Paired axial CT (left) and PSMA PET (right), 68Ga tracer. Slice position z = -830 mm. PET matrix 168×168, 4.1 mm in-plane voxel size.
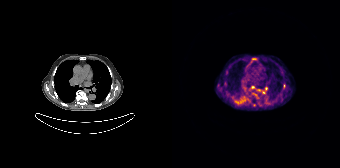
Coordinates are pixels of the whole 340×168 image, on the PET (right) panel. PSMA-avid tumor lesion bounding boxes (partial; 1 more focus not listed):
| # | x0 | y0 | x1 | y1 |
|---|---|---|---|---|
| 1 | 234 | 99 | 240 | 104 |
| 2 | 258 | 89 | 265 | 93 |
| 3 | 283 | 84 | 285 | 88 |
Small PSMA-avid foci (2 to 4 PET voxels across) near (center x, center y): (266, 88); (254, 58); (252, 86).